modality: PSMA PET/CT | tracer: 18F | view: axial
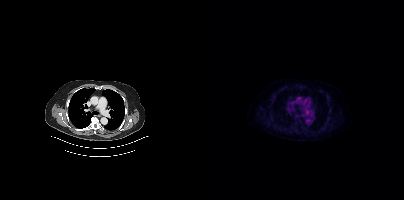
This slice has no annotated PSMA-avid lesion.